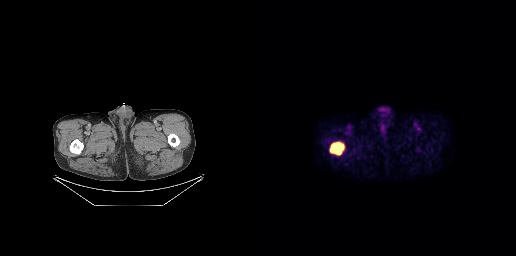
{"modality":"PSMA PET/CT","view":"axial","tracer":"18F-PSMA","image_size":[516,256],"boxes_on":"pet_panel","coord_format":"x0,y0,x1,y1","lesion_bboxes":[[329,141,345,155]]}